modality: PSMA PET/CT | tracer: [68Ga]Ga-PSMA-11 | view: axial
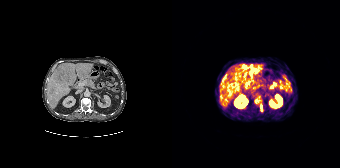
Coordinates are pixels of the whole 340×168 image, on the PET (right) panel. PSMA-avid tumor lesion bounding boxes (x0,y0,x1,y1): [239,64,257,79]; [254,98,262,111]; [243,72,247,80]; [222,76,226,81]; [234,82,238,85]; [237,86,240,90]; [239,72,240,76]. Small PSMA-avid focus (2 to 4 PET voxels across) near (center x, center y): (248, 81).